Technique: Two-panel axial: CT | PSMA PET, 18F tracer. acquired on Siemens Biograph mCT Flow 20.
Note: De-identified by setting a box covering the face to black before release.
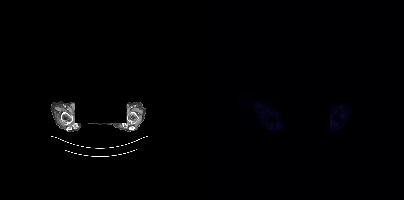
Findings: No PSMA-avid tumor lesions on this slice.